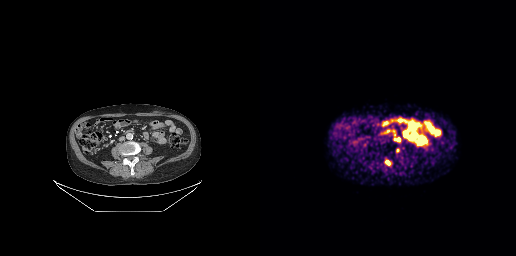
{"modality":"PSMA PET/CT","view":"axial","tracer":"68Ga-PSMA","image_size":[516,256],"boxes_on":"pet_panel","coord_format":"x0,y0,x1,y1","partial":true,"lesion_bboxes":[[385,160,391,165],[394,137,400,141]]}